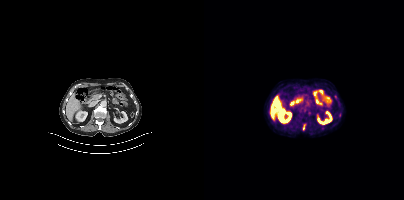
Technique: Two-panel axial: CT | PSMA PET, 18F-PSMA tracer. acquired on Siemens Biograph mCT Flow 20. PET matrix 200×200, 4.1 mm in-plane voxel size.
Findings: Coordinates are pixels of the whole 404×200 image, on the PET (right) panel. PSMA-avid tumor lesion bounding box (x0, y0)-(x1, y1): (303, 125)-(304, 129).